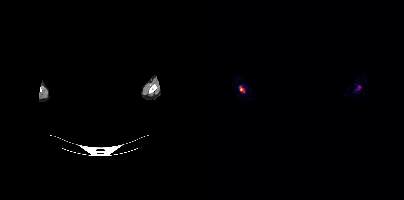
The face region was removed for patient privacy by blanking a rectangle over the head. Left: CT. Right: PSMA PET, same axial level, 68Ga-PSMA tracer. Slice position z = 1044 mm. Coordinates are pixels of the whole 404×200 image, on the PET (right) panel. PSMA-avid tumor lesion bounding box (x0,y0,x1,y1): [240,86,244,92]. Small PSMA-avid foci (2 to 4 PET voxels across) near (center x, center y): (359, 87); (356, 89).